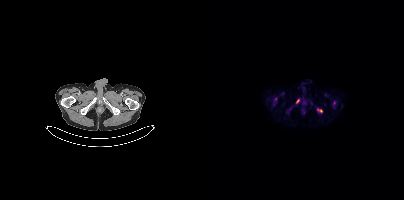
Coordinates are pixels of the whole 404×200 image, on the PET (right) panel. (showing 2 of 4 foci) PSMA-avid tumor lesion bounding boxes (x0, y0)-(x1, y1): (317, 109)-(322, 112) | (296, 99)-(299, 103). Left: CT. Right: PSMA PET, same axial level, [18F]PSMA-1007 tracer. Acquired on Siemens Biograph mCT Flow 20.